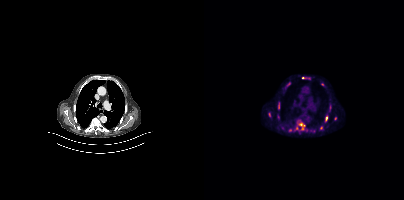
Two-panel axial: CT | PSMA PET, [18F]PSMA-1007 tracer. Slice position z = -1033 mm. Coordinates are pixels of the whole 404×200 image, on the PET (right) panel. PSMA-avid tumor lesion bounding boxes (x0,y0,x1,y1): [294,119,307,132], [285,82,290,87], [268,112,271,117], [325,115,328,121], [302,77,309,79], [278,103,279,109], [330,105,331,110]. Small PSMA-avid foci (2 to 4 PET voxels across) near (center x, center y): (291, 130), (321, 128), (335, 118), (282, 127).